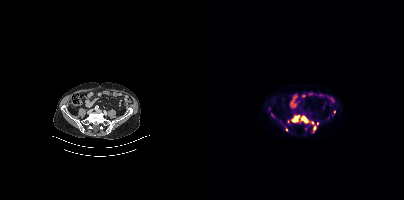
{"modality":"PSMA PET/CT","view":"axial","tracer":"[18F]PSMA-1007","image_size":[404,200],"boxes_on":"pet_panel","coord_format":"x0,y0,x1,y1","partial":true,"lesion_bboxes":[[292,116,299,122],[301,116,308,123],[313,126,316,130],[271,113,274,117]],"small_foci_centers":[[312,122],[334,111],[286,129],[317,123]]}